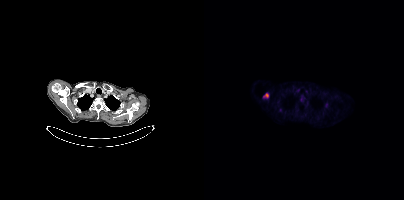
Left: CT. Right: PSMA PET, same axial level, 18F tracer. Slice 340 of 409. PET matrix 200×200, 4.1 mm in-plane voxel size.
Coordinates are pixels of the whole 404×200 image, on the PET (right) panel. PSMA-avid tumor lesion bounding boxes:
| # | x0 | y0 | x1 | y1 |
|---|---|---|---|---|
| 1 | 263 | 93 | 268 | 98 |